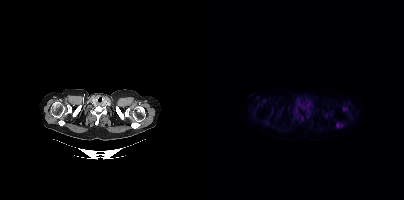
Coordinates are pixels of the whole 404×200 image, on the PET (right) panel. PSMA-avid tumor lesion bounding boxes (x0, y0)-(x1, y1): (336, 122)-(343, 128) | (301, 105)-(305, 109) | (300, 118)-(304, 121). Small PSMA-avid focus (2 to 4 PET voxels across) near (center x, center y): (345, 108). Two-panel axial: CT | PSMA PET, 18F tracer. Acquired on Siemens Biograph mCT Flow 20.